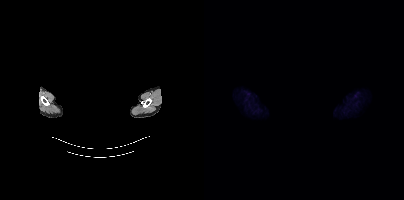
- Paired axial CT (left) and PSMA PET (right), 18F tracer
- acquired on Siemens Biograph mCT Flow 20
- PET matrix 200×200, 4.1 mm in-plane voxel size
- any black rectangle over the head is a privacy mask, not anatomy
Findings: Negative for PSMA-avid disease on this slice.